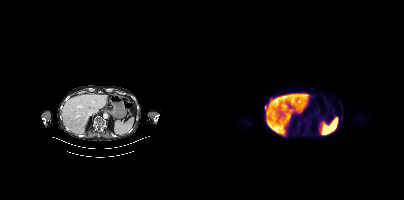
Findings: Coordinates are pixels of the whole 404×200 image, on the PET (right) panel. (showing 3 of 4 foci) PSMA-avid tumor lesion bounding boxes (x0,y0,x1,y1): [265,105,267,111], [341,115,342,121]. Small PSMA-avid focus (2 to 4 PET voxels across) near (center x, center y): (299, 122).
- Left: CT. Right: PSMA PET, same axial level, 18F tracer